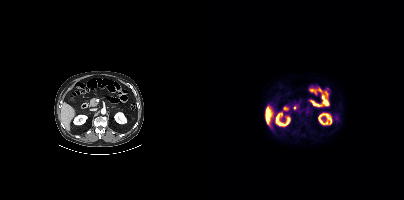
Two-panel axial: CT | PSMA PET, [18F]PSMA-1007 tracer. Acquired on Siemens Biograph mCT Flow 20. This slice has no annotated PSMA-avid lesion.